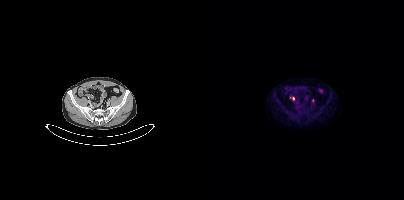
Coordinates are pixels of the whole 404×200 image, on the PET (right) panel. (showing 1 of 3 foci) Small PSMA-avid focus (2 to 4 PET voxels across) near (center x, center y): (293, 98).
modality: PSMA PET/CT | tracer: 18F-PSMA | view: axial | PET matrix: 200×200